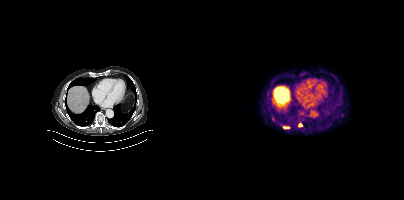
{"modality":"PSMA PET/CT","view":"axial","tracer":"[18F]PSMA-1007","image_size":[404,200],"boxes_on":"pet_panel","coord_format":"x0,y0,x1,y1","lesion_bboxes":[[282,126,290,129],[298,123,302,126]],"small_foci_centers":[[273,118]]}